modality: PSMA PET/CT | tracer: 68Ga | view: axial
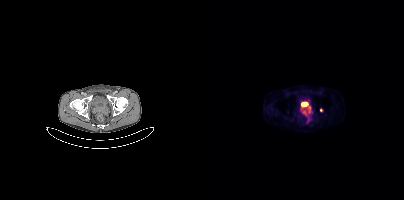
Coordinates are pixels of the whole 404×200 image, on the PET (right) panel. PSMA-avid tumor lesion bounding boxes (x0,y0,x1,y1): [301,106,310,115]; [307,116,310,123]. Small PSMA-avid focus (2 to 4 PET voxels across) near (center x, center y): (321, 109).